Two-panel axial: CT | PSMA PET, [18F]PSMA-1007 tracer. Slice position z = -330 mm.
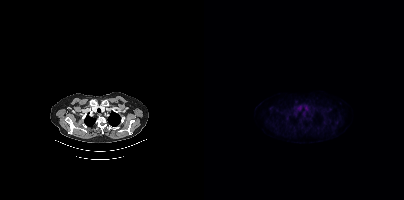
Negative for PSMA-avid disease on this slice.